Two-panel axial: CT | PSMA PET, [18F]PSMA-1007 tracer. Slice position z = -161 mm.
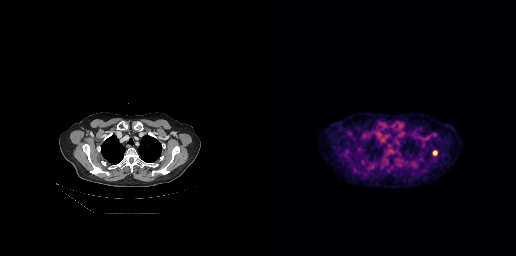
Coordinates are pixels of the whole 516×256 image, on the PET (right) panel. PSMA-avid tumor lesion bounding box (x0, y0)-(x1, y1): (433, 150)-(437, 155).